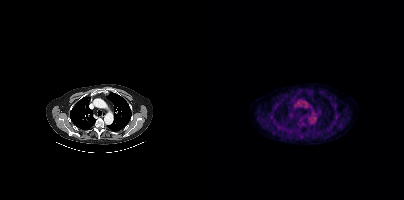
Technique: Paired axial CT (left) and PSMA PET (right), 18F-PSMA tracer. slice 306 of 403.
Findings: This slice has no annotated PSMA-avid lesion.